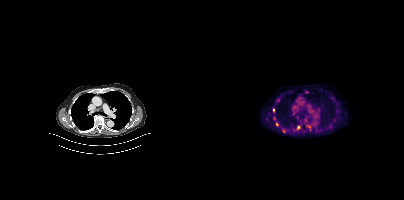
{"modality":"PSMA PET/CT","view":"axial","tracer":"[18F]PSMA-1007","image_size":[404,200],"boxes_on":"pet_panel","coord_format":"x0,y0,x1,y1","partial":true,"lesion_bboxes":[],"small_foci_centers":[[273,110],[298,127],[309,127],[276,124]]}